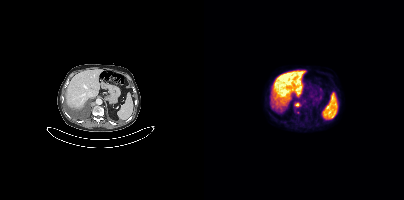
{"modality":"PSMA PET/CT","view":"axial","tracer":"18F-PSMA","image_size":[404,200],"boxes_on":"pet_panel","coord_format":"x0,y0,x1,y1","partial":true,"lesion_bboxes":[[295,102,300,106]]}